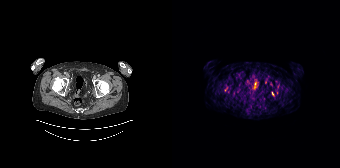
modality: PSMA PET/CT | tracer: 68Ga-PSMA | view: axial
Coordinates are pixels of the whole 340×168 image, on the PET (right) panel. (showing 1 of 3 foci) Small PSMA-avid focus (2 to 4 PET voxels across) near (center x, center y): (272, 93).